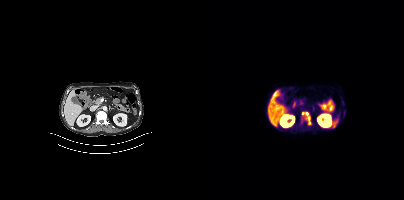
{"image_size":[404,200],"boxes_on":"pet_panel","coord_format":"x0,y0,x1,y1","lesion_bboxes":[[301,112,310,124],[343,111,345,116]],"modality":"PSMA PET/CT","view":"axial","tracer":"[18F]PSMA-1007"}